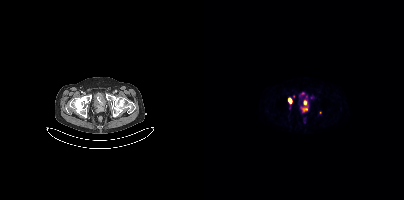
Findings: Coordinates are pixels of the whole 404×200 image, on the PET (right) panel. PSMA-avid tumor lesion bounding boxes (x0,y0,x1,y1): [301,107,307,111]; [288,98,291,103]; [304,100,307,105]. Small PSMA-avid foci (2 to 4 PET voxels across) near (center x, center y): (306, 96); (293, 96); (303, 93); (320, 112).
- Two-panel axial: CT | PSMA PET, 68Ga-PSMA tracer
- acquired on Siemens Biograph mCT Flow 20
- slice position z = -1501 mm